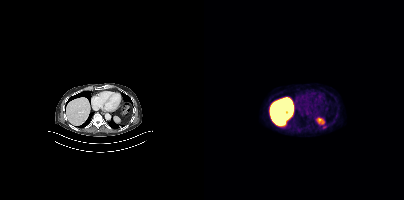
Technique: Left: CT. Right: PSMA PET, same axial level, 18F-PSMA tracer. acquired on Siemens Biograph mCT Flow 20. slice position z = -606 mm. PET matrix 200×200, 4.1 mm in-plane voxel size.
Findings: Coordinates are pixels of the whole 404×200 image, on the PET (right) panel. Small PSMA-avid focus (2 to 4 PET voxels across) near (center x, center y): (324, 127).